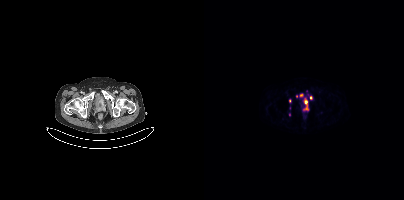
Coordinates are pixels of the whole 404×200 image, on the PET (right) panel. (showing 5 of 7 foci) PSMA-avid tumor lesion bounding box (x0, y0)-(x1, y1): (303, 100)-(308, 110). Small PSMA-avid foci (2 to 4 PET voxels across) near (center x, center y): (301, 95); (311, 97); (296, 96); (289, 114). Paired axial CT (left) and PSMA PET (right), [68Ga]Ga-PSMA-11 tracer. Slice 60 of 411.